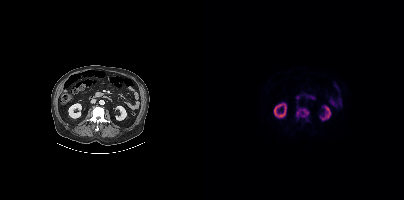
Coordinates are pixels of the whole 404×200 image, on the PET (right) panel. (showing 1 of 2 foci) PSMA-avid tumor lesion bounding box (x0,y0,x1,y1): [296,107,309,117].